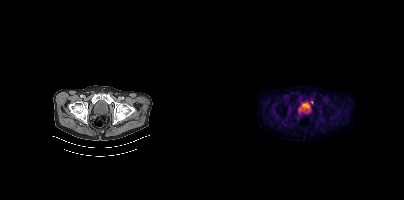
Technique: Paired axial CT (left) and PSMA PET (right), 18F-PSMA tracer. slice 90 of 442. PET matrix 200×200, 4.1 mm in-plane voxel size.
Findings: Coordinates are pixels of the whole 404×200 image, on the PET (right) panel. Small PSMA-avid foci (2 to 4 PET voxels across) near (center x, center y): (300, 101) (311, 102).